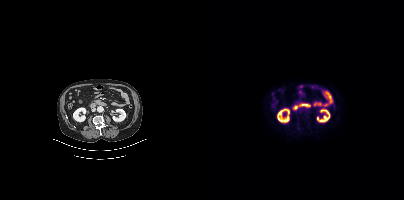
modality: PSMA PET/CT | tracer: [18F]PSMA-1007 | view: axial
Negative for PSMA-avid disease on this slice.